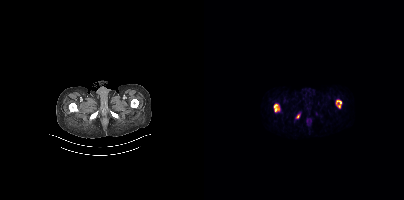
Technique: Paired axial CT (left) and PSMA PET (right), 68Ga tracer. slice 37 of 397.
Findings: Negative for PSMA-avid disease on this slice.